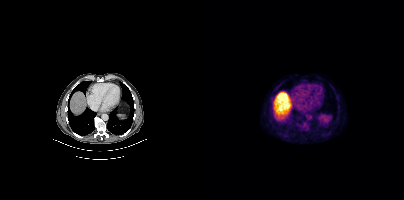
Coordinates are pixels of the whole 404×200 image, on the PET (right) panel. Small PSMA-avid focus (2 to 4 PET voxels across) near (center x, center y): (307, 127).